- Left: CT. Right: PSMA PET, same axial level, 18F-PSMA tracer
- PET matrix 200×200, 4.1 mm in-plane voxel size
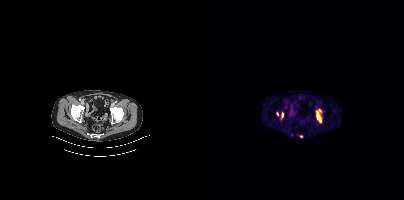
Findings: Coordinates are pixels of the whole 404×200 image, on the PET (right) panel. PSMA-avid tumor lesion bounding boxes (x1, y1, x2, y2): x1=316 y1=109 x2=321 y2=122 / x1=281 y1=112 x2=283 y2=117. Small PSMA-avid foci (2 to 4 PET voxels across) near (center x, center y): (301, 136) / (277, 113).